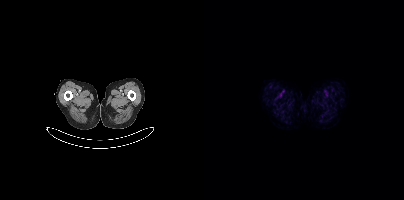
Paired axial CT (left) and PSMA PET (right), 18F tracer. Slice 16 of 401. PET matrix 200×200, 4.1 mm in-plane voxel size. Negative for PSMA-avid disease on this slice.